Technique: Paired axial CT (left) and PSMA PET (right), [18F]PSMA-1007 tracer. acquired on GE Discovery 690. slice 161 of 263.
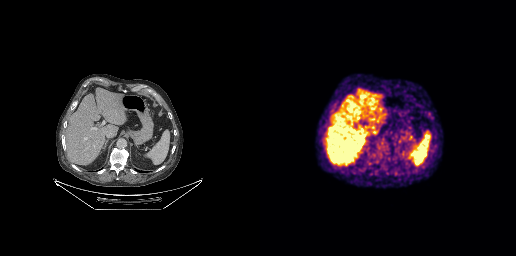
Findings: Coordinates are pixels of the whole 516×256 image, on the PET (right) panel. Small PSMA-avid focus (2 to 4 PET voxels across) near (center x, center y): (429, 114).